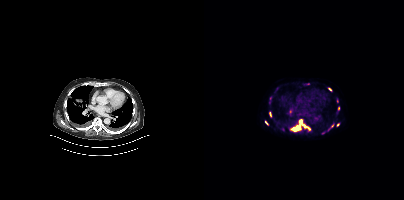
Coordinates are pixels of the whole 404×200 image, on the PET (right) panel. (showing 7 of 9 foci) PSMA-avid tumor lesion bounding boxes (x1, y1, x2, y2): x1=289 y1=119 x2=311 y2=132 / x1=269 y1=112 x2=271 y2=116. Small PSMA-avid foci (2 to 4 PET voxels across) near (center x, center y): (329, 89) / (266, 122) / (338, 124) / (332, 125) / (338, 108).
modality: PSMA PET/CT | tracer: 18F-PSMA | view: axial | PET matrix: 200×200